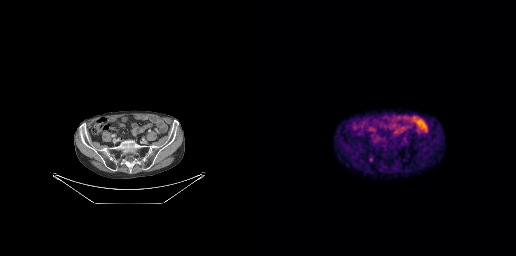
Coordinates are pixels of the whole 516×256 image, on the PET (right) panel. PSMA-avid tumor lesion bounding box (x1, y1, x2, y2): x1=369 y1=157 x2=372 y2=161. Paired axial CT (left) and PSMA PET (right), [18F]PSMA-1007 tracer. Acquired on GE Discovery 690. Slice 95 of 263. PET matrix 256×256, 2.7 mm in-plane voxel size.